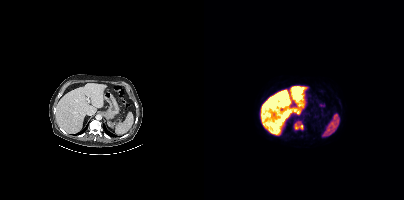
Two-panel axial: CT | PSMA PET, [18F]PSMA-1007 tracer. Slice 318 of 508. PET matrix 200×200, 4.1 mm in-plane voxel size. Coordinates are pixels of the whole 404×200 image, on the PET (right) panel. PSMA-avid tumor lesion bounding box (x0, y0)-(x1, y1): (294, 121)-(303, 130).